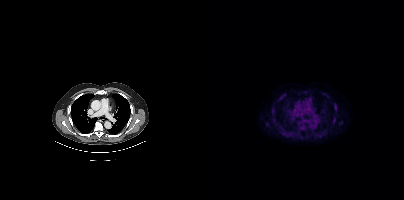
{"image_size":[404,200],"boxes_on":"pet_panel","coord_format":"x0,y0,x1,y1","psma_avid_lesions":false,"modality":"PSMA PET/CT","view":"axial","tracer":"[18F]PSMA-1007"}